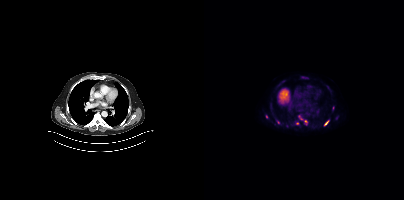
Technique: Left: CT. Right: PSMA PET, same axial level, 18F tracer. slice position z = -344 mm.
Findings: Coordinates are pixels of the whole 404×200 image, on the PET (right) panel. (showing 4 of 7 foci) PSMA-avid tumor lesion bounding box (x1, y1, x2, y2): x1=324 y1=121 x2=328 y2=125. Small PSMA-avid foci (2 to 4 PET voxels across) near (center x, center y): (266, 116) / (305, 121) / (297, 123).